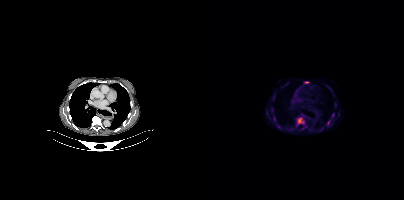
Coordinates are pixels of the whole 404×200 image, on the PET (right) panel. PSMA-avid tumor lesion bounding boxes (x0, y0)-(x1, y1): (297, 117)-(304, 124); (304, 81)-(309, 83); (273, 117)-(275, 121). Small PSMA-avid foci (2 to 4 PET voxels across) near (center x, center y): (328, 122); (332, 115); (278, 126).